Paired axial CT (left) and PSMA PET (right), 68Ga-PSMA tracer. Acquired on Siemens Biograph 64-4R TruePoint. Slice position z = -754 mm.
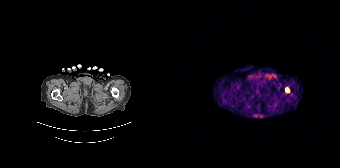
Coordinates are pixels of the whole 340×168 image, on the PET (right) panel. PSMA-avid tumor lesion bounding boxes:
| # | x0 | y0 | x1 | y1 |
|---|---|---|---|---|
| 1 | 285 | 88 | 289 | 92 |